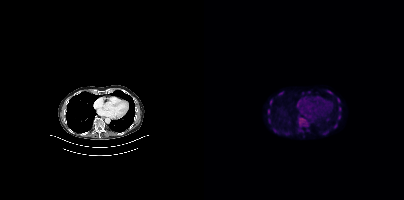
- Left: CT. Right: PSMA PET, same axial level, 18F-PSMA tracer
- acquired on Siemens Biograph mCT Flow 20
- slice position z = -453 mm
Findings: Coordinates are pixels of the whole 404×200 image, on the PET (right) panel. PSMA-avid tumor lesion bounding boxes (x0,y0,x1,y1): [268,109,270,114] [337,98,340,102] [339,107,341,111] [338,115,340,119] [270,100,272,104].